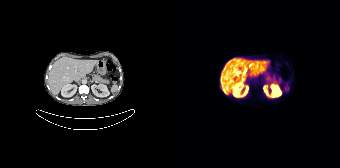
modality: PSMA PET/CT | tracer: [18F]PSMA-1007 | view: axial
No tumor lesions annotated on this slice.